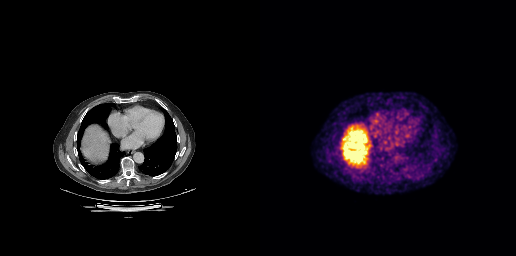
Left: CT. Right: PSMA PET, same axial level, [18F]PSMA-1007 tracer. Slice position z = -298 mm. PET matrix 256×256, 2.7 mm in-plane voxel size. No tumor lesions annotated on this slice.